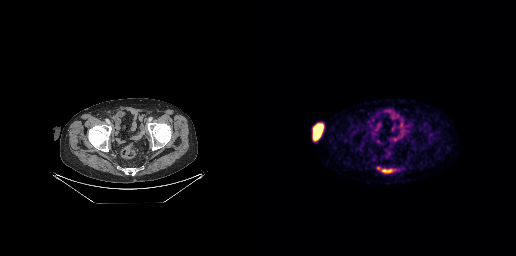
Two-panel axial: CT | PSMA PET, [18F]PSMA-1007 tracer. Coordinates are pixels of the whole 516×256 image, on the PET (right) panel. PSMA-avid tumor lesion bounding box (x0, y0)-(x1, y1): (381, 169)-(393, 172). Small PSMA-avid focus (2 to 4 PET voxels across) near (center x, center y): (378, 168).